- Left: CT. Right: PSMA PET, same axial level, 18F-PSMA tracer
- acquired on Siemens Biograph mCT Flow 20
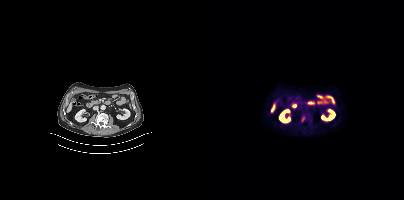
Findings: Coordinates are pixels of the whole 404×200 image, on the PET (right) panel. PSMA-avid tumor lesion bounding box (x0, y0)-(x1, y1): (302, 116)-(304, 121).